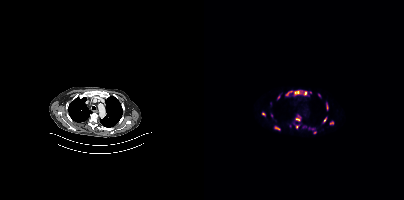
Coordinates are pixels of the whole 404×200 image, on the PET (right) panel. (showing 14 of 17 foci) PSMA-avid tumor lesion bounding boxes (x0,y0,x1,y1): [294,90,302,95]; [295,115,300,121]; [285,91,292,96]; [326,103,328,110]; [303,91,307,95]; [323,117,326,122]; [275,126,279,130]. Small PSMA-avid foci (2 to 4 PET voxels across) near (center x, center y): (331, 122); (297, 126); (263, 113); (319, 95); (315, 132); (278, 97); (271, 115).